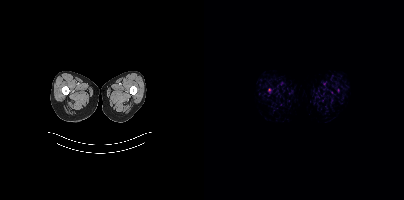
- Two-panel axial: CT | PSMA PET, 18F tracer
- acquired on Siemens Biograph mCT Flow 20
- slice 4 of 429
Findings: Coordinates are pixels of the whole 404×200 image, on the PET (right) panel. (showing 1 of 2 foci) Small PSMA-avid focus (2 to 4 PET voxels across) near (center x, center y): (269, 89).